Paired axial CT (left) and PSMA PET (right), 18F tracer. PET matrix 200×200, 4.1 mm in-plane voxel size.
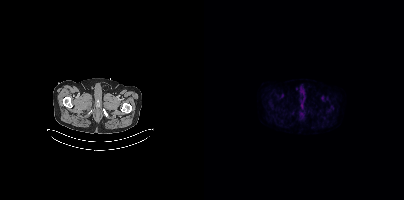
This slice has no annotated PSMA-avid lesion.